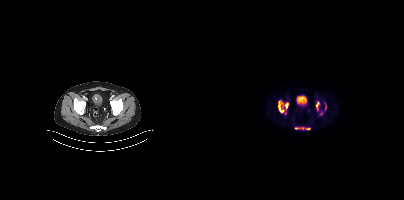
{"image_size":[404,200],"boxes_on":"pet_panel","coord_format":"x0,y0,x1,y1","partial":true,"lesion_bboxes":[[278,100,288,112],[315,101,319,111],[295,127,310,129],[325,103,326,110]],"small_foci_centers":[[321,113]],"modality":"PSMA PET/CT","view":"axial","tracer":"18F-PSMA"}